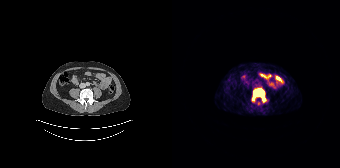
Coordinates are pixels of the whole 340×168 image, on the PET (right) panel. PSMA-avid tumor lesion bounding box (x1, y1, x2, y2): x1=252 y1=88 x2=265 y2=101.